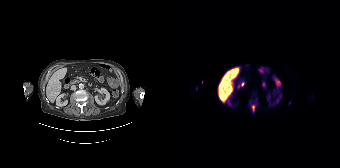
{"modality":"PSMA PET/CT","view":"axial","tracer":"[18F]PSMA-1007","image_size":[340,168],"boxes_on":"pet_panel","coord_format":"x0,y0,x1,y1","lesion_bboxes":[[252,105,255,111]]}